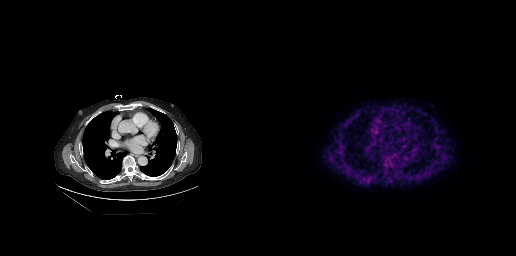
Findings: Negative for PSMA-avid disease on this slice.
Technique: Paired axial CT (left) and PSMA PET (right), [18F]PSMA-1007 tracer. acquired on GE Discovery 690.